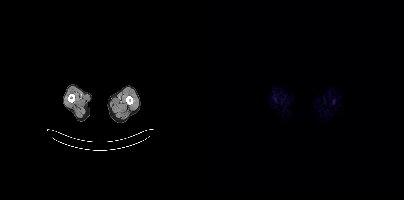
Technique: Two-panel axial: CT | PSMA PET, [18F]PSMA-1007 tracer. slice 9 of 375. PET matrix 200×200, 4.1 mm in-plane voxel size.
Findings: This slice has no annotated PSMA-avid lesion.